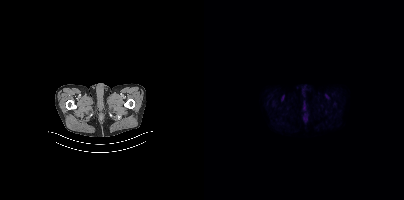
Paired axial CT (left) and PSMA PET (right), 18F tracer. Slice position z = -1484 mm. No PSMA-avid tumor lesions on this slice.